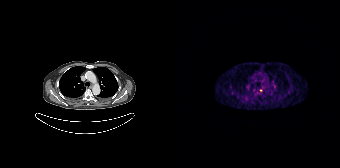
Coordinates are pixels of the whole 340×168 image, on the PET (right) panel. (showing 1 of 2 foci) Small PSMA-avid focus (2 to 4 PET voxels across) near (center x, center y): (261, 90).